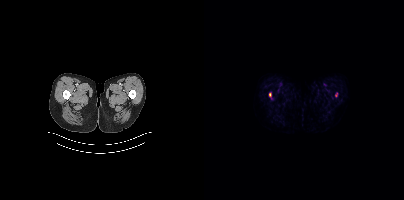
Technique: Paired axial CT (left) and PSMA PET (right), 18F-PSMA tracer. acquired on Siemens Biograph mCT Flow 20. PET matrix 200×200, 4.1 mm in-plane voxel size.
Findings: Coordinates are pixels of the whole 404×200 image, on the PET (right) panel. (showing 2 of 3 foci) Small PSMA-avid foci (2 to 4 PET voxels across) near (center x, center y): (270, 94), (335, 95).